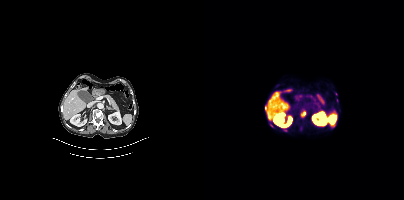
{"modality":"PSMA PET/CT","view":"axial","tracer":"68Ga-PSMA","image_size":[404,200],"boxes_on":"pet_panel","coord_format":"x0,y0,x1,y1","lesion_bboxes":[[301,111,305,116],[265,106,266,110]],"small_foci_centers":[[271,125],[333,125]]}